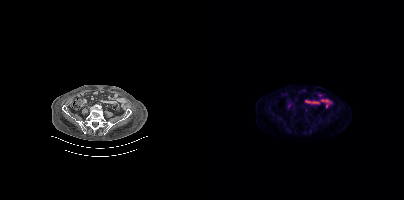
modality: PSMA PET/CT | tracer: 18F-PSMA | view: axial | PET matrix: 200×200
Only PSMA-avid lesion pieces thinner than 2 PET voxels on this slice (not listed).